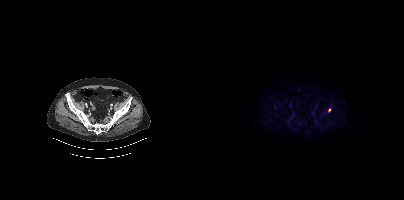
Coordinates are pixels of the whole 404×200 image, on the PET (right) panel. Small PSMA-avid focus (2 to 4 PET voxels across) near (center x, center y): (329, 110). Left: CT. Right: PSMA PET, same axial level, 18F tracer. Slice position z = -1360 mm.